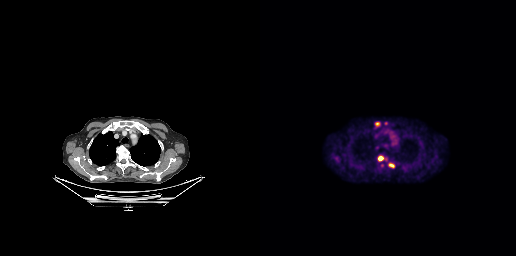
Technique: Left: CT. Right: PSMA PET, same axial level, 18F tracer.
Findings: Coordinates are pixels of the whole 516×256 image, on the PET (right) panel. PSMA-avid tumor lesion bounding boxes (x0, y0)-(x1, y1): (375, 122)-(380, 126) / (378, 156)-(383, 160). Small PSMA-avid focus (2 to 4 PET voxels across) near (center x, center y): (391, 165).